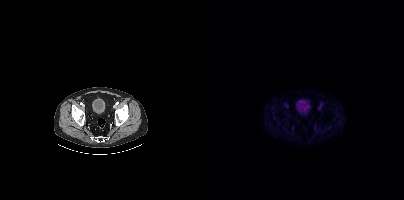
{"modality":"PSMA PET/CT","view":"axial","tracer":"18F","image_size":[404,200],"boxes_on":"pet_panel","coord_format":"x0,y0,x1,y1","psma_avid_lesions":false}